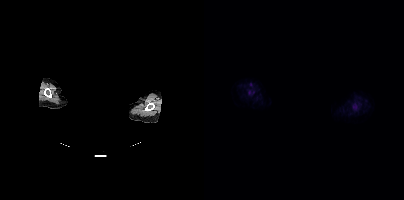
Technique: Paired axial CT (left) and PSMA PET (right), 18F-PSMA tracer.
Note: A rectangular block over the head has been blanked out for de-identification.
Findings: No tumor lesions annotated on this slice.